- Paired axial CT (left) and PSMA PET (right), [18F]PSMA-1007 tracer
- slice position z = -1440 mm
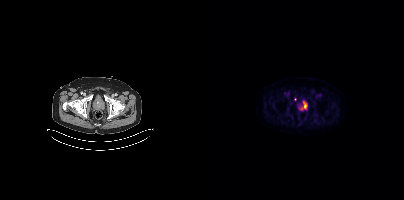
Findings: Only PSMA-avid lesion pieces thinner than 2 PET voxels on this slice (not listed).